Two-panel axial: CT | PSMA PET, 68Ga-PSMA tracer.
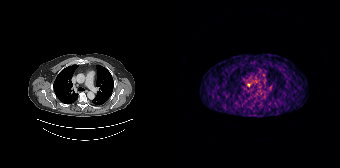
Coordinates are pixels of the whole 340×168 image, on the PET (right) panel. PSMA-avid tumor lesion bounding box (x1, y1, x2, y2): x1=247 y1=83 x2=251 y2=86.